Two-panel axial: CT | PSMA PET, [18F]PSMA-1007 tracer. Acquired on Siemens Biograph mCT Flow 20.
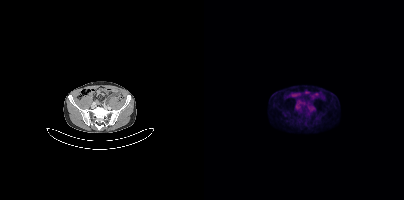
Coordinates are pixels of the whole 404×200 image, on the PET (right) panel. PSMA-avid tumor lesion bounding boxes:
| # | x0 | y0 | x1 | y1 |
|---|---|---|---|---|
| 1 | 309 | 106 | 313 | 110 |